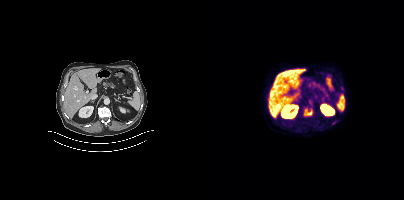
Two-panel axial: CT | PSMA PET, 18F tracer. Acquired on Siemens Biograph mCT Flow 20.
Coordinates are pixels of the whole 404×200 image, on the PET (right) panel. PSMA-avid tumor lesion bounding boxes:
| # | x0 | y0 | x1 | y1 |
|---|---|---|---|---|
| 1 | 304 | 109 | 312 | 115 |
Small PSMA-avid focus (2 to 4 PET voxels across) near (center x, center y): (333, 123).